- Paired axial CT (left) and PSMA PET (right), 18F tracer
- slice position z = -966 mm
- PET matrix 200×200, 4.1 mm in-plane voxel size
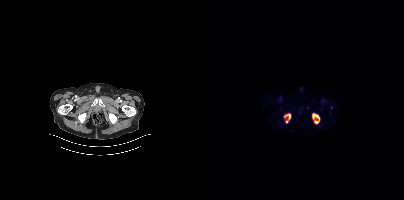
Findings: Coordinates are pixels of the whole 404×200 image, on the PET (right) panel. PSMA-avid tumor lesion bounding boxes (x0, y0)-(x1, y1): (312, 113)-(319, 123) / (284, 114)-(290, 122).